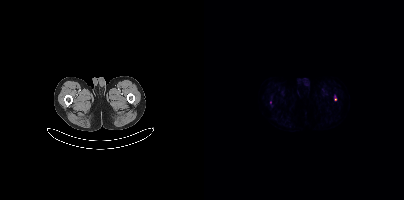
modality: PSMA PET/CT | tracer: [18F]PSMA-1007 | view: axial | PET matrix: 200×200
Coordinates are pixels of the whole 404×200 image, on the PET (right) panel. Small PSMA-avid foci (2 to 4 PET voxels across) near (center x, center y): (335, 99) (270, 102).